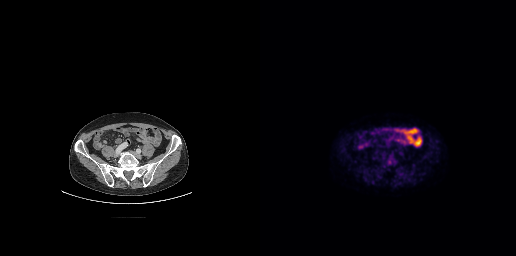
Paired axial CT (left) and PSMA PET (right), 18F tracer. Slice position z = -544 mm. PET matrix 256×256, 2.7 mm in-plane voxel size.
Coordinates are pixels of the whole 516×256 image, on the PET (right) panel. PSMA-avid tumor lesion bounding boxes:
| # | x0 | y0 | x1 | y1 |
|---|---|---|---|---|
| 1 | 386 | 158 | 393 | 165 |